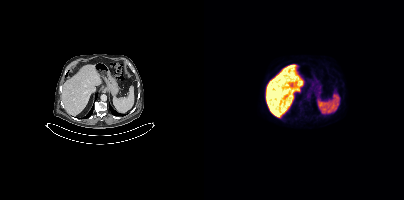
Negative for PSMA-avid disease on this slice. Left: CT. Right: PSMA PET, same axial level, [18F]PSMA-1007 tracer.